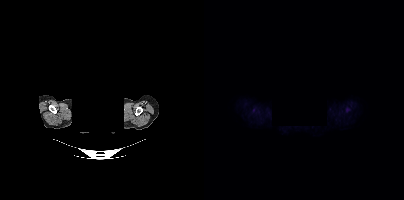
Findings: Coordinates are pixels of the whole 404×200 image, on the PET (right) panel. Small PSMA-avid foci (2 to 4 PET voxels across) near (center x, center y): (253, 110) (347, 109).
Technique: Paired axial CT (left) and PSMA PET (right), 18F tracer. acquired on Siemens Biograph mCT Flow 20. slice position z = -792 mm.
Note: An anonymization step blacked out a rectangle over the head in this scan.